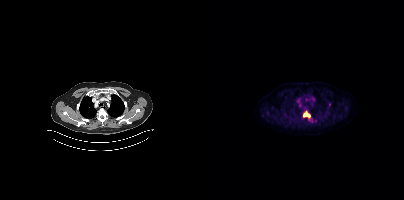
Coordinates are pixels of the whole 404×200 image, on the PET (right) panel. PSMA-avid tumor lesion bounding box (x0,y0,x1,y1): [303,111,310,119]. Small PSMA-avid focus (2 to 4 PET voxels across) near (center x, center y): (329, 104).
modality: PSMA PET/CT | tracer: [18F]PSMA-1007 | view: axial